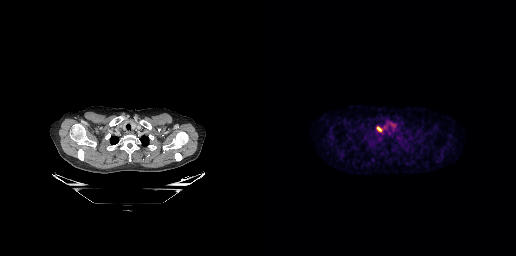
{"modality":"PSMA PET/CT","view":"axial","tracer":"18F","image_size":[516,256],"boxes_on":"pet_panel","coord_format":"x0,y0,x1,y1","lesion_bboxes":[[377,127,381,131]]}